Technique: Two-panel axial: CT | PSMA PET, 18F tracer. slice 155 of 431. PET matrix 200×200, 4.1 mm in-plane voxel size.
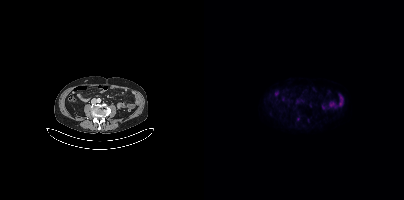
Findings: Only PSMA-avid lesion pieces thinner than 2 PET voxels on this slice (not listed).